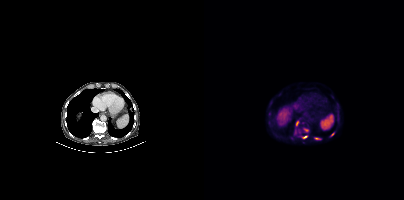
Left: CT. Right: PSMA PET, same axial level, 18F-PSMA tracer. PET matrix 200×200, 4.1 mm in-plane voxel size.
Coordinates are pixels of the whole 404×200 image, on the PET (right) panel. PSMA-avid tumor lesion bounding boxes (partial; 1 more focus not listed):
| # | x0 | y0 | x1 | y1 |
|---|---|---|---|---|
| 1 | 304 | 129 | 308 | 131 |
| 2 | 330 | 133 | 334 | 136 |
Small PSMA-avid foci (2 to 4 PET voxels across) near (center x, center y): (304, 137); (297, 123); (269, 113); (319, 138).